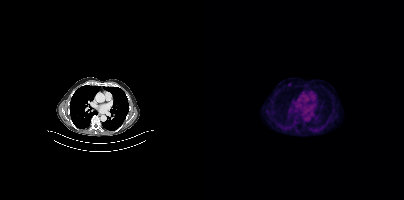
- Left: CT. Right: PSMA PET, same axial level, 18F-PSMA tracer
- slice 276 of 413
- PET matrix 200×200, 4.1 mm in-plane voxel size
Findings: Coordinates are pixels of the whole 404×200 image, on the PET (right) panel. Small PSMA-avid focus (2 to 4 PET voxels across) near (center x, center y): (289, 84).